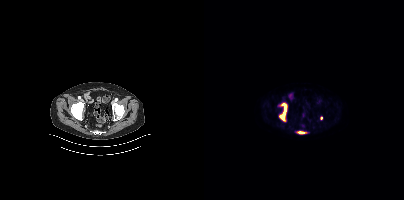
modality: PSMA PET/CT | tracer: 18F-PSMA | view: axial
Coordinates are pixels of the whole 404×200 image, on the PET (right) panel. PSMA-avid tumor lesion bounding boxes (x1, y1, x2, y2): x1=279 y1=103 x2=286 y2=120; x1=298 y1=131 x2=305 y2=133. Small PSMA-avid focus (2 to 4 PET voxels across) near (center x, center y): (321, 118).